Technique: Paired axial CT (left) and PSMA PET (right), 18F tracer. acquired on Siemens Biograph mCT Flow 20. slice 393 of 407.
Note: A rectangle over the head was blacked out to remove identifiable facial features.
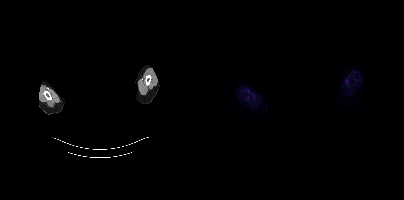
Findings: Negative for PSMA-avid disease on this slice.